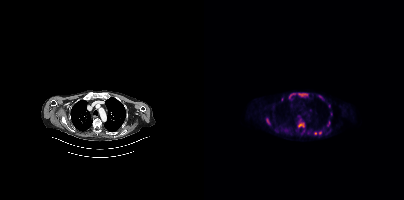
{"image_size":[404,200],"boxes_on":"pet_panel","coord_format":"x0,y0,x1,y1","partial":true,"lesion_bboxes":[[298,118,304,127],[297,93,308,97],[288,93,293,100],[314,130,322,135],[266,118,270,124],[327,120,330,126],[319,95,323,99]],"small_foci_centers":[[282,99],[310,110],[331,113],[303,130]],"modality":"PSMA PET/CT","view":"axial","tracer":"[18F]PSMA-1007"}